Paired axial CT (left) and PSMA PET (right), 18F tracer. Slice 96 of 373.
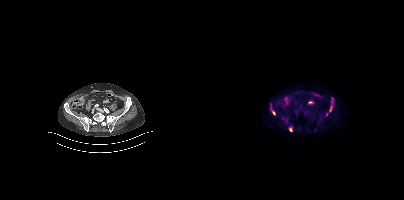
Coordinates are pixels of the whole 404×200 image, on the PET (right) panel. PSMA-avid tumor lesion bounding boxes (partial; 2 more foci not listed):
| # | x0 | y0 | x1 | y1 |
|---|---|---|---|---|
| 1 | 329 | 97 | 333 | 111 |
| 2 | 288 | 127 | 292 | 131 |
Small PSMA-avid focus (2 to 4 PET voxels across) near (center x, center y): (273, 112).